Technique: Paired axial CT (left) and PSMA PET (right), 68Ga tracer.
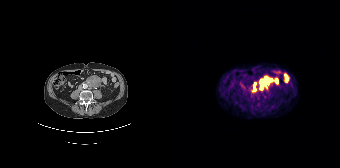
Findings: Coordinates are pixels of the whole 340×168 image, on the PET (right) panel. PSMA-avid tumor lesion bounding boxes (x1, y1, x2, y2): x1=260 y1=76 x2=272 y2=89; x1=252 y1=87 x2=255 y2=91. Small PSMA-avid focus (2 to 4 PET voxels across) near (center x, center y): (254, 84).